- Paired axial CT (left) and PSMA PET (right), 68Ga tracer
- acquired on Siemens Biograph mCT Flow 20
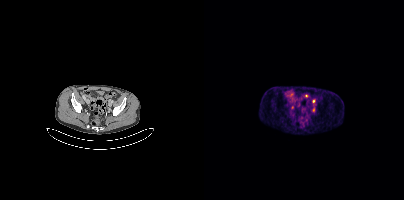
Findings: Coordinates are pixels of the whole 404×200 image, on the PET (right) panel. (showing 2 of 3 foci) Small PSMA-avid foci (2 to 4 PET voxels across) near (center x, center y): (313, 100); (313, 109).